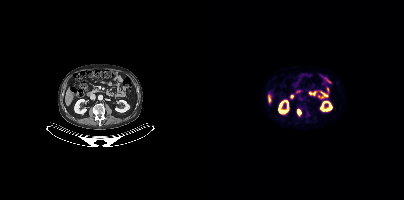
Left: CT. Right: PSMA PET, same axial level, 18F-PSMA tracer.
Coordinates are pixels of the whole 404×200 image, on the PET (right) panel. PSMA-avid tumor lesion bounding boxes:
| # | x0 | y0 | x1 | y1 |
|---|---|---|---|---|
| 1 | 297 | 109 | 301 | 115 |